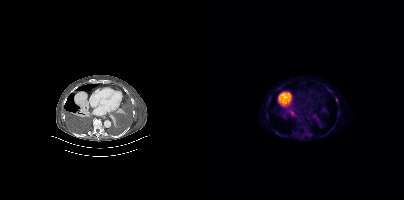
Findings: Coordinates are pixels of the whole 404×200 image, on the PET (right) panel. (showing 5 of 6 foci) PSMA-avid tumor lesion bounding boxes (x1, y1, x2, y2): x1=313 y1=114 x2=319 y2=121; x1=290 y1=111 x2=296 y2=116; x1=307 y1=133 x2=311 y2=137; x1=300 y1=125 x2=305 y2=128. Small PSMA-avid focus (2 to 4 PET voxels across) near (center x, center y): (336, 99).
- Two-panel axial: CT | PSMA PET, 18F tracer
- acquired on Siemens Biograph mCT Flow 20
- PET matrix 200×200, 4.1 mm in-plane voxel size